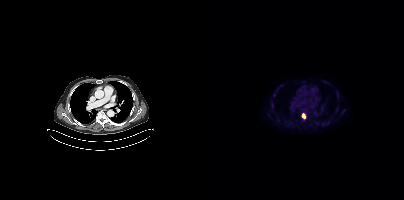
{"modality":"PSMA PET/CT","view":"axial","tracer":"18F","image_size":[404,200],"boxes_on":"pet_panel","coord_format":"x0,y0,x1,y1","lesion_bboxes":[[302,113,305,118]]}